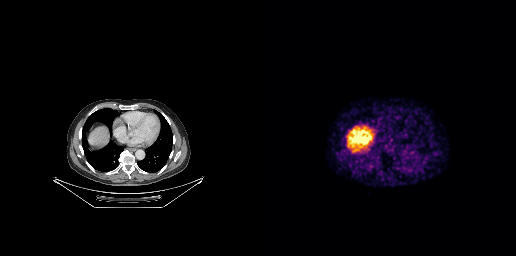
Technique: Two-panel axial: CT | PSMA PET, 68Ga tracer. acquired on GE Discovery 690. PET matrix 256×256, 2.7 mm in-plane voxel size.
Findings: No tumor lesions annotated on this slice.